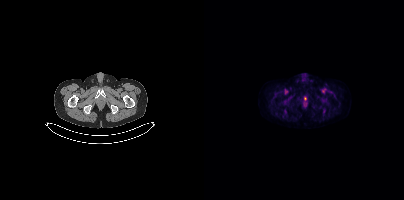
{"modality":"PSMA PET/CT","view":"axial","tracer":"18F","image_size":[404,200],"boxes_on":"pet_panel","coord_format":"x0,y0,x1,y1","lesion_bboxes":[],"small_foci_centers":[[305,98]]}